Two-panel axial: CT | PSMA PET, 18F-PSMA tracer. PET matrix 256×256, 2.7 mm in-plane voxel size.
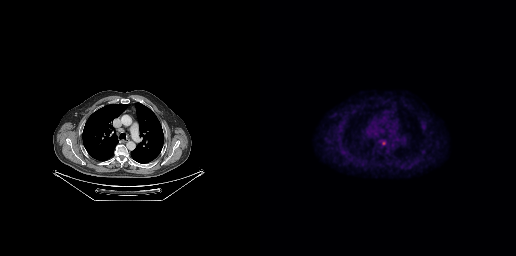
Coordinates are pixels of the whole 516×256 image, on the PET (right) panel. Small PSMA-avid focus (2 to 4 PET voxels across) near (center x, center y): (383, 142).